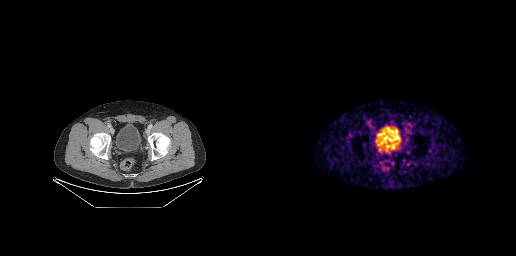
Two-panel axial: CT | PSMA PET, [68Ga]Ga-PSMA-11 tracer. Slice 62 of 263. This slice has no annotated PSMA-avid lesion.